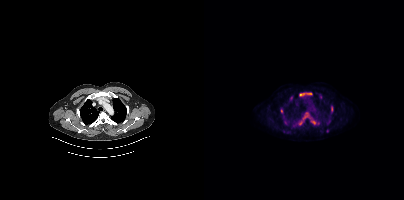
Coordinates are pixels of the whole 404×200 image, on the PET (right) panel. (showing 8 of 10 foci) PSMA-avid tumor lesion bounding boxes (x0, y0)-(x1, y1): (299, 93)-(312, 96); (310, 118)-(317, 124); (298, 119)-(303, 125); (331, 105)-(333, 111). Small PSMA-avid foci (2 to 4 PET voxels across) near (center x, center y): (291, 97); (281, 110); (320, 97); (327, 130).
modality: PSMA PET/CT | tracer: 18F-PSMA | view: axial | PET matrix: 200×200